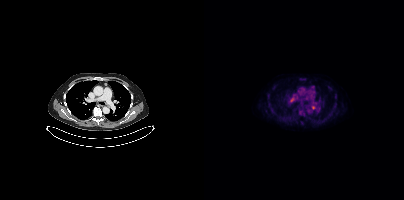
Two-panel axial: CT | PSMA PET, [18F]PSMA-1007 tracer. PET matrix 200×200, 4.1 mm in-plane voxel size. Coordinates are pixels of the whole 404×200 image, on the PET (right) panel. PSMA-avid tumor lesion bounding box (x0,y0,x1,y1): [311,105,319,110]. Small PSMA-avid focus (2 to 4 PET voxels across) near (center x, center y): (291, 99).